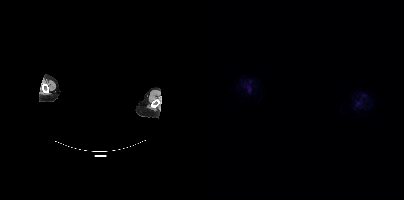
This slice has no annotated PSMA-avid lesion. Facial anatomy redacted by setting a rectangular region of the head to black. Left: CT. Right: PSMA PET, same axial level, 18F-PSMA tracer. Acquired on Siemens Biograph mCT Flow 20. Slice 447 of 462. PET matrix 200×200, 4.1 mm in-plane voxel size.